Technique: Paired axial CT (left) and PSMA PET (right), 18F tracer. slice 199 of 438. PET matrix 200×200, 4.1 mm in-plane voxel size.
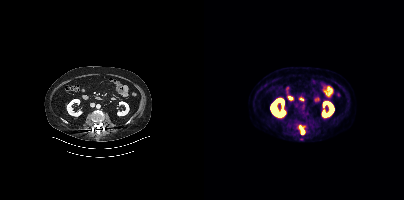
Findings: Coordinates are pixels of the whole 404×200 image, on the PET (right) panel. PSMA-avid tumor lesion bounding box (x1, y1, x2, y2): x1=299 y1=125 x2=303 y2=129. Small PSMA-avid focus (2 to 4 PET voxels across) near (center x, center y): (302, 132).